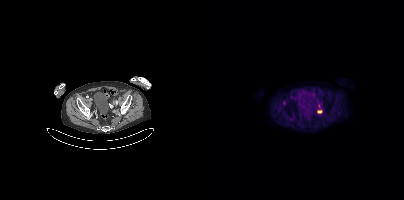
Coordinates are pixels of the whole 404×200 image, on the PET (right) panel. (showing 2 of 3 foci) PSMA-avid tumor lesion bounding box (x0, y0)-(x1, y1): (317, 110)-(322, 113). Small PSMA-avid focus (2 to 4 PET voxels across) near (center x, center y): (319, 105).